- Left: CT. Right: PSMA PET, same axial level, [18F]PSMA-1007 tracer
- acquired on Siemens Biograph mCT Flow 20
- slice position z = -1295 mm
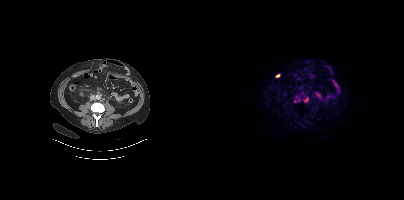
Findings: Coordinates are pixels of the whole 404×200 image, on the PET (right) panel. (showing 3 of 5 foci) PSMA-avid tumor lesion bounding box (x1, y1, x2, y2): x1=297 y1=99 x2=301 y2=102. Small PSMA-avid foci (2 to 4 PET voxels across) near (center x, center y): (306, 100); (294, 101).